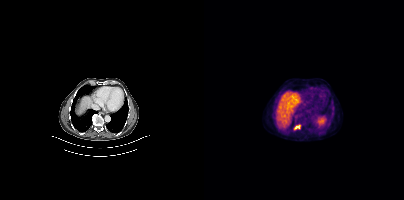
Coordinates are pixels of the whole 404×200 image, on the PET (right) panel. (showing 2 of 3 foci) PSMA-avid tumor lesion bounding box (x0, y0)-(x1, y1): (295, 125)-(299, 128). Small PSMA-avid focus (2 to 4 PET voxels across) near (center x, center y): (332, 112).